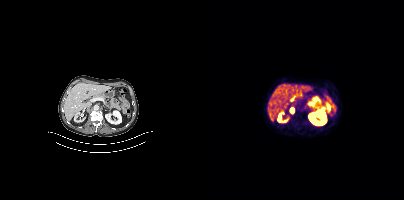
Left: CT. Right: PSMA PET, same axial level, [68Ga]Ga-PSMA-11 tracer. PET matrix 200×200, 4.1 mm in-plane voxel size. Coordinates are pixels of the whole 404×200 image, on the PET (right) panel. PSMA-avid tumor lesion bounding box (x1, y1, x2, y2): x1=290 y1=109 x2=294 y2=112.